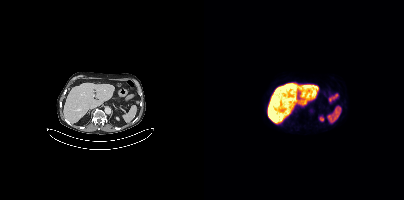
Findings: No tumor lesions annotated on this slice.
- Left: CT. Right: PSMA PET, same axial level, [18F]PSMA-1007 tracer
- slice position z = 82 mm